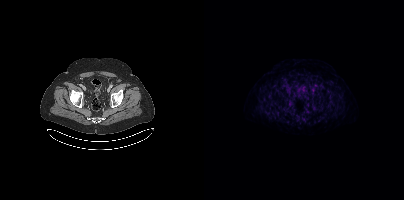
Findings: Coordinates are pixels of the whole 404×200 image, on the PET (right) panel. PSMA-avid tumor lesion bounding box (x0, y0)-(x1, y1): (289, 101)-(292, 105).
Technique: Left: CT. Right: PSMA PET, same axial level, [18F]PSMA-1007 tracer. slice position z = -681 mm. PET matrix 200×200, 4.1 mm in-plane voxel size.